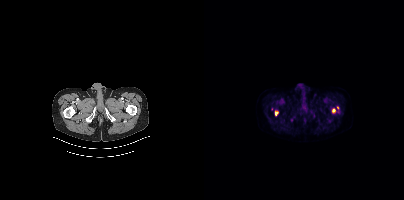
{"modality":"PSMA PET/CT","view":"axial","tracer":"[18F]PSMA-1007","image_size":[404,200],"boxes_on":"pet_panel","coord_format":"x0,y0,x1,y1","partial":true,"lesion_bboxes":[[332,108,335,113],[275,111,278,115]],"small_foci_centers":[[337,107]]}